modality: PSMA PET/CT | tracer: 18F-PSMA | view: axial | PET matrix: 200×200
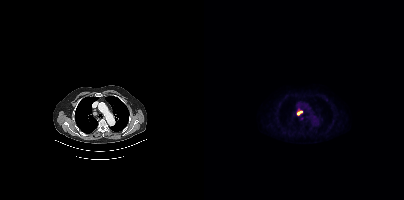
Coordinates are pixels of the whole 404×200 image, on the PET (right) panel. PSMA-avid tumor lesion bounding box (x1, y1, x2, y2): x1=297 y1=110 x2=302 y2=115.